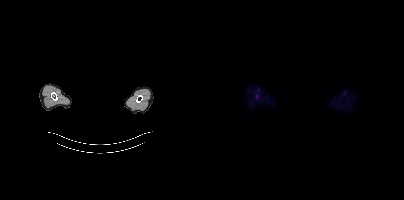
De-identified by setting a box covering the face to black before release. Left: CT. Right: PSMA PET, same axial level, 18F-PSMA tracer. Acquired on Siemens Biograph mCT Flow 20. PET matrix 200×200, 4.1 mm in-plane voxel size. No PSMA-avid tumor lesions on this slice.